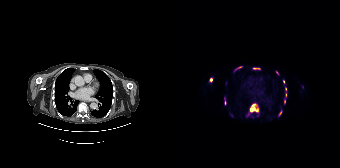
Two-panel axial: CT | PSMA PET, [18F]PSMA-1007 tracer. Acquired on Siemens Biograph 64-4R TruePoint. Coordinates are pixels of the whole 340×168 image, on the PET (right) panel. PSMA-avid tumor lesion bounding boxes (x0, y0)-(x1, y1): (250, 105)-(258, 112) | (253, 67)-(260, 69) | (235, 66)-(242, 70) | (279, 111)-(281, 115). Small PSMA-avid foci (2 to 4 PET voxels across) near (center x, center y): (211, 79) | (283, 81) | (277, 72) | (285, 88) | (284, 101) | (285, 94) | (225, 102).